modality: PSMA PET/CT | tracer: 18F-PSMA | view: axial
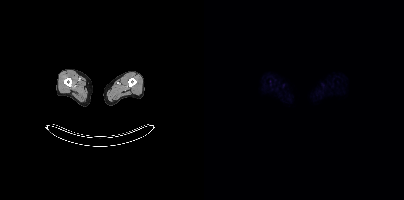
This slice has no annotated PSMA-avid lesion.